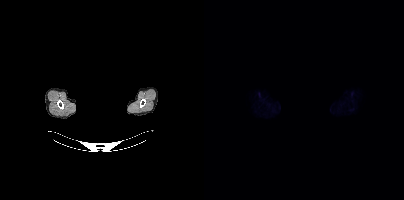
{"modality":"PSMA PET/CT","view":"axial","tracer":"[18F]PSMA-1007","image_size":[404,200],"boxes_on":"pet_panel","coord_format":"x0,y0,x1,y1","psma_avid_lesions":false,"deidentification":"privacy mask over head"}